Two-panel axial: CT | PSMA PET, [18F]PSMA-1007 tracer. Acquired on Siemens Biograph mCT Flow 20. Slice position z = -42 mm.
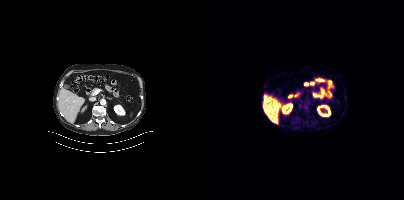
No tumor lesions annotated on this slice.